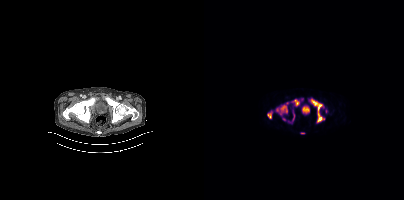
Coordinates are pixels of the whole 404×200 image, on the PET (right) panel. PSMA-avid tumor lesion bounding boxes (partial; 3 more foci not listed):
| # | x0 | y0 | x1 | y1 |
|---|---|---|---|---|
| 1 | 311 | 99 | 324 | 122 |
| 2 | 276 | 102 | 288 | 114 |
| 3 | 267 | 111 | 272 | 118 |
| 4 | 293 | 99 | 299 | 105 |
Small PSMA-avid focus (2 to 4 PET voxels across) near (center x, center y): (284, 119).
Left: CT. Right: PSMA PET, same axial level, 18F tracer. Slice 62 of 387. PET matrix 200×200, 4.1 mm in-plane voxel size.